- Left: CT. Right: PSMA PET, same axial level, 18F-PSMA tracer
- PET matrix 256×256, 2.7 mm in-plane voxel size
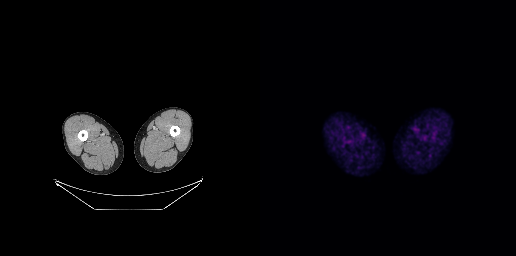
Findings: This slice has no annotated PSMA-avid lesion.